modality: PSMA PET/CT | tracer: 18F-PSMA | view: axial
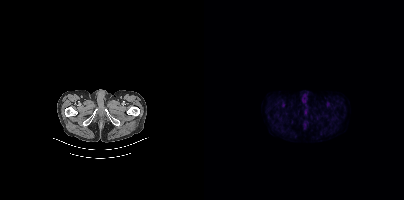
This slice has no annotated PSMA-avid lesion.